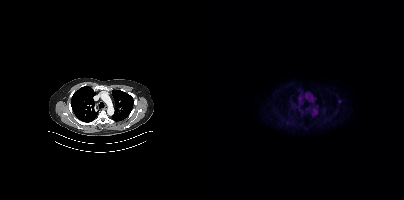
Coordinates are pixels of the whole 404×200 image, on the PET (right) panel. Small PSMA-avid focus (2 to 4 PET voxels across) near (center x, center y): (339, 101).
modality: PSMA PET/CT | tracer: 18F-PSMA | view: axial